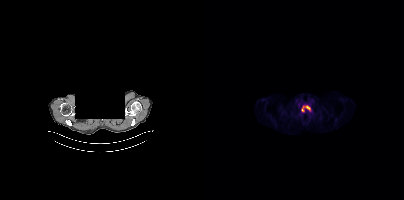
Coordinates are pixels of the whole 404×200 image, on the PET (right) panel. PSMA-avid tumor lesion bounding box (x0, y0)-(x1, y1): (302, 105)-(310, 111). Two-panel axial: CT | PSMA PET, 18F tracer. An anonymization step blacked out a rectangle over the head in this scan.